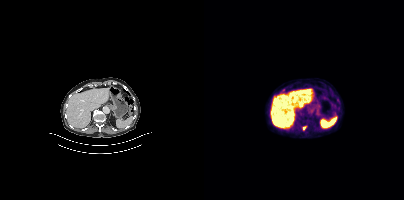
Coordinates are pixels of the whole 404×200 image, on the PET (right) panel. Small PSMA-avid focus (2 to 4 PET voxels across) near (center x, center y): (304, 128). Paired axial CT (left) and PSMA PET (right), 18F-PSMA tracer. Slice position z = -541 mm.